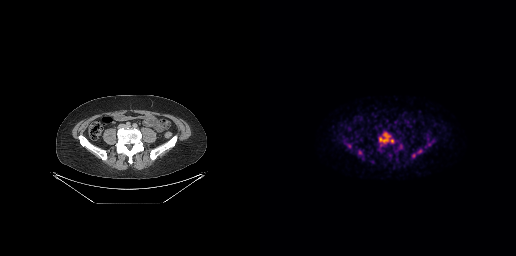
Coordinates are pixels of the whole 516×256 image, on the PET (right) panel. PSMA-avid tumor lesion bounding boxes (partial; 2 more foci not listed):
| # | x0 | y0 | x1 | y1 |
|---|---|---|---|---|
| 1 | 379 | 132 | 393 | 143 |
| 2 | 358 | 150 | 362 | 154 |
Small PSMA-avid foci (2 to 4 PET voxels across) near (center x, center y): (429, 144); (421, 150); (432, 140).
Left: CT. Right: PSMA PET, same axial level, [18F]PSMA-1007 tracer. Acquired on GE Discovery 690.